Technique: Paired axial CT (left) and PSMA PET (right), [18F]PSMA-1007 tracer. PET matrix 200×200, 4.1 mm in-plane voxel size.
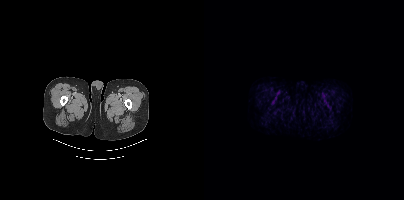
Findings: Negative for PSMA-avid disease on this slice.